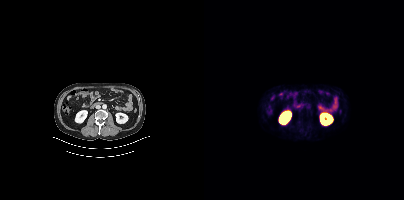
This slice has no annotated PSMA-avid lesion.